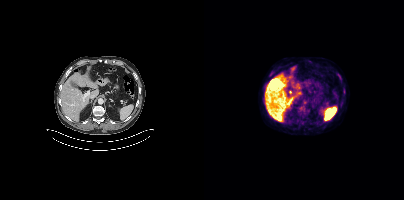
modality: PSMA PET/CT | tracer: 18F-PSMA | view: axial | PET matrix: 200×200
Negative for PSMA-avid disease on this slice.